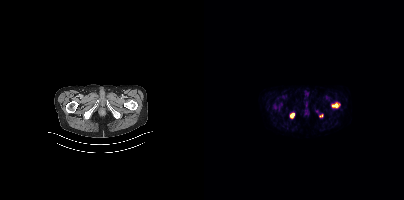
Coordinates are pixels of the whole 404×200 image, on the PET (right) panel. PSMA-avid tumor lesion bounding boxes (x1, y1, x2, y2): x1=332 y1=103 x2=339 y2=107 | x1=290 y1=113 x2=294 y2=117. Small PSMA-avid focus (2 to 4 PET voxels across) near (center x, center y): (321, 115).
modality: PSMA PET/CT | tracer: [18F]PSMA-1007 | view: axial